Left: CT. Right: PSMA PET, same axial level, 18F-PSMA tracer. Acquired on GE Discovery 690. Slice position z = -716 mm. PET matrix 256×256, 2.7 mm in-plane voxel size.
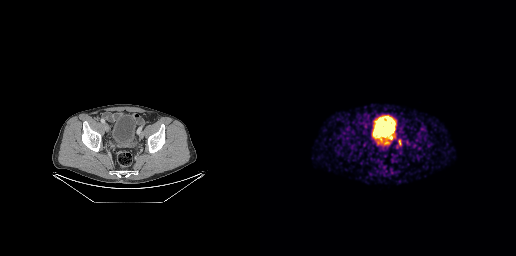
Coordinates are pixels of the whole 516×256 image, on the PET (right) panel. PSMA-avid tumor lesion bounding boxes:
| # | x0 | y0 | x1 | y1 |
|---|---|---|---|---|
| 1 | 397 | 138 | 402 | 146 |